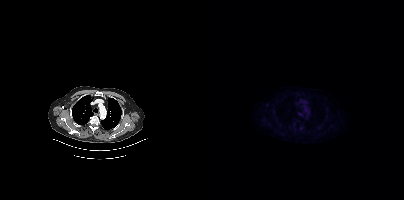
{"image_size":[404,200],"boxes_on":"pet_panel","coord_format":"x0,y0,x1,y1","psma_avid_lesions":false,"modality":"PSMA PET/CT","view":"axial","tracer":"18F-PSMA"}